Left: CT. Right: PSMA PET, same axial level, 18F tracer. PET matrix 168×168, 4.1 mm in-plane voxel size. Any black rectangle over the head is a privacy mask, not anatomy.
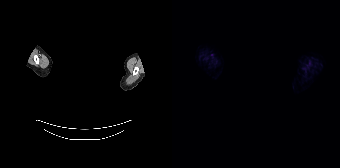
Negative for PSMA-avid disease on this slice.